- Paired axial CT (left) and PSMA PET (right), 18F tracer
- acquired on Siemens Biograph mCT Flow 20
- PET matrix 200×200, 4.1 mm in-plane voxel size
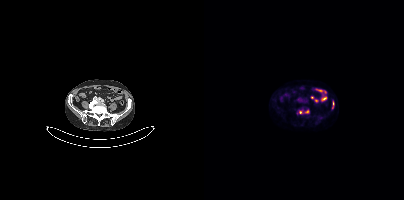
Findings: Coordinates are pixels of the whole 404×200 image, on the PET (right) panel. PSMA-avid tumor lesion bounding boxes (x0,y0,x1,y1): [305,110,309,113] [332,101,334,107]. Small PSMA-avid focus (2 to 4 PET voxels across) near (center x, center y): (300, 112).